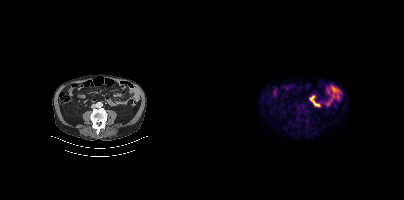
No PSMA-avid tumor lesions on this slice.